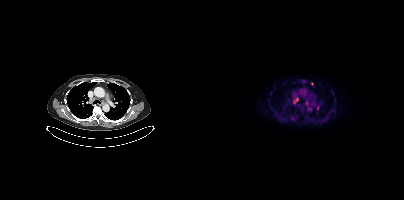
Paired axial CT (left) and PSMA PET (right), [18F]PSMA-1007 tracer. Acquired on Siemens Biograph mCT Flow 20. Slice 316 of 431. PET matrix 200×200, 4.1 mm in-plane voxel size.
Coordinates are pixels of the whole 404×200 image, on the PET (right) panel. PSMA-avid tumor lesion bounding boxes:
| # | x0 | y0 | x1 | y1 |
|---|---|---|---|---|
| 1 | 294 | 98 | 298 | 103 |
| 2 | 317 | 105 | 319 | 110 |
Small PSMA-avid foci (2 to 4 PET voxels across) near (center x, center y): (306, 102); (292, 118); (312, 83); (314, 105).